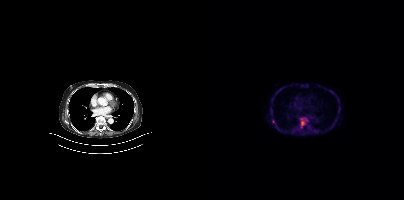
Technique: Left: CT. Right: PSMA PET, same axial level, [18F]PSMA-1007 tracer. acquired on Siemens Biograph mCT Flow 20.
Findings: Coordinates are pixels of the whole 404×200 image, on the PET (right) panel. (showing 2 of 4 foci) PSMA-avid tumor lesion bounding box (x0,y0,x1,y1): [300,121,304,125]. Small PSMA-avid focus (2 to 4 PET voxels across) near (center x, center y): (304, 119).